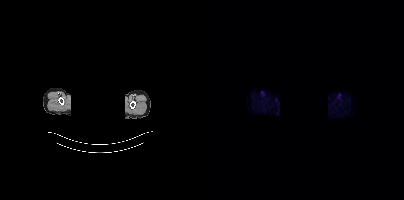
Privacy masking over the head, with the pixels inside a rectangle set to black.
No tumor lesions annotated on this slice.